Left: CT. Right: PSMA PET, same axial level, 18F tracer. Slice 265 of 413. PET matrix 200×200, 4.1 mm in-plane voxel size.
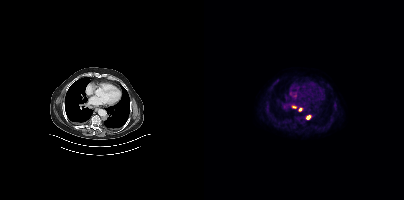
Coordinates are pixels of the whole 404×200 image, on the PET (right) panel. (showing 2 of 3 foci) Small PSMA-avid foci (2 to 4 PET voxels across) near (center x, center y): (308, 117) / (300, 109).